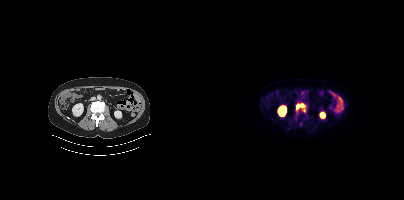
Two-panel axial: CT | PSMA PET, 18F-PSMA tracer. PET matrix 200×200, 4.1 mm in-plane voxel size.
Coordinates are pixels of the whole 404×200 image, on the PET (right) panel. PSMA-avid tumor lesion bounding boxes (partial; 1 more focus not listed):
| # | x0 | y0 | x1 | y1 |
|---|---|---|---|---|
| 1 | 296 | 103 | 304 | 109 |